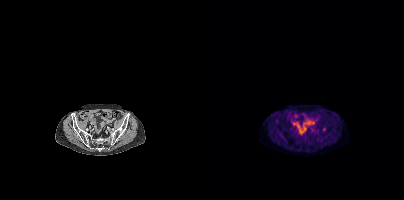
Coordinates are pixels of the whole 404×200 image, on the PET (right) panel. Small PSMA-avid focus (2 to 4 PET voxels across) near (center x, center y): (324, 128).